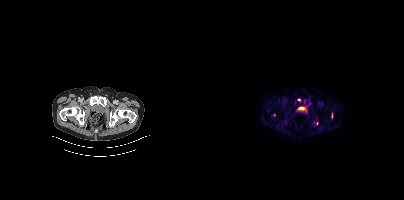
Coordinates are pixels of the whole 404×200 image, on the PET (right) panel. (showing 3 of 4 foci) Small PSMA-avid foci (2 to 4 PET voxels across) near (center x, center y): (317, 123) / (299, 99) / (274, 114). Two-panel axial: CT | PSMA PET, [18F]PSMA-1007 tracer. Slice position z = -940 mm. PET matrix 200×200, 4.1 mm in-plane voxel size.